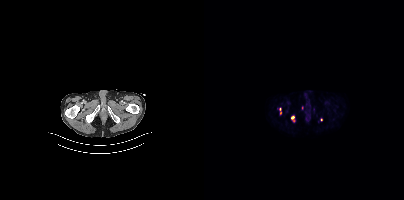
Two-panel axial: CT | PSMA PET, [18F]PSMA-1007 tracer. Acquired on Siemens Biograph mCT Flow 20. Slice position z = -932 mm. PET matrix 200×200, 4.1 mm in-plane voxel size. Coordinates are pixels of the whole 404×200 image, on the PET (right) panel. (showing 2 of 4 foci) Small PSMA-avid foci (2 to 4 PET voxels across) near (center x, center y): (292, 117) | (280, 112).